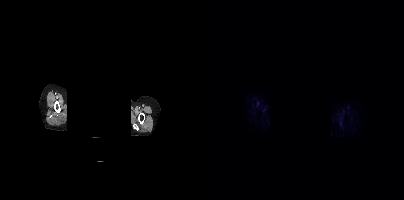
{"modality":"PSMA PET/CT","view":"axial","tracer":"68Ga","image_size":[404,200],"boxes_on":"pet_panel","coord_format":"x0,y0,x1,y1","psma_avid_lesions":false,"deidentification":"privacy mask over head"}